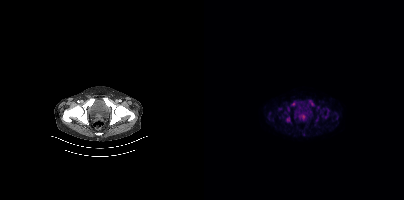
Findings: Coordinates are pixels of the whole 404×200 image, on the PET (right) panel. (showing 8 of 10 foci) PSMA-avid tumor lesion bounding boxes (x0, y0)-(x1, y1): (286, 116)-(290, 122); (325, 108)-(329, 118); (301, 115)-(305, 119); (309, 100)-(313, 104); (288, 107)-(289, 111). Small PSMA-avid foci (2 to 4 PET voxels across) near (center x, center y): (293, 103); (318, 107); (280, 108).
Technique: Left: CT. Right: PSMA PET, same axial level, 18F tracer. PET matrix 200×200, 4.1 mm in-plane voxel size.